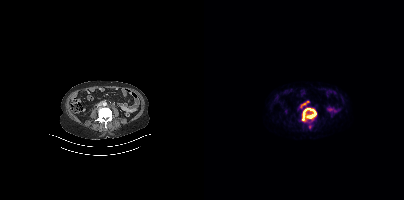
Left: CT. Right: PSMA PET, same axial level, 68Ga-PSMA tracer. Acquired on Siemens Biograph mCT Flow 20. Slice position z = 548 mm. PET matrix 200×200, 4.1 mm in-plane voxel size. Coordinates are pixels of the whole 404×200 image, on the PET (right) panel. PSMA-avid tumor lesion bounding box (x0,y0,x1,y1): [302,108,316,123]. Small PSMA-avid foci (2 to 4 PET voxels across) near (center x, center y): (301, 106) (309, 127).